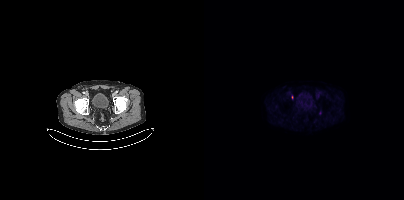
{"modality":"PSMA PET/CT","view":"axial","tracer":"18F-PSMA","image_size":[404,200],"boxes_on":"pet_panel","coord_format":"x0,y0,x1,y1","partial":true,"lesion_bboxes":[]}